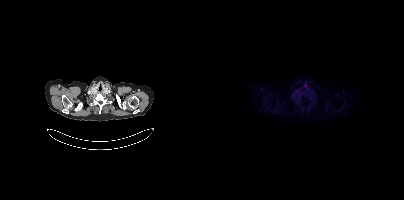
No tumor lesions annotated on this slice.